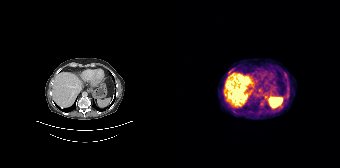
Technique: Left: CT. Right: PSMA PET, same axial level, [68Ga]Ga-PSMA-11 tracer. slice 102 of 165.
Findings: Coordinates are pixels of the whole 340×168 image, on the PET (right) panel. Small PSMA-avid focus (2 to 4 PET voxels across) near (center x, center y): (261, 103).